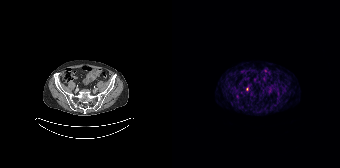
Findings: Only PSMA-avid lesion pieces thinner than 2 PET voxels on this slice (not listed).
- Left: CT. Right: PSMA PET, same axial level, 68Ga-PSMA tracer
- PET matrix 168×168, 4.1 mm in-plane voxel size